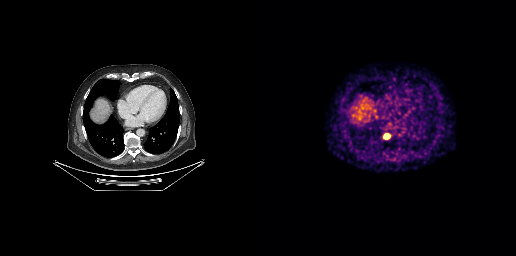
{"image_size":[516,256],"boxes_on":"pet_panel","coord_format":"x0,y0,x1,y1","lesion_bboxes":[[384,134,389,138]],"modality":"PSMA PET/CT","view":"axial","tracer":"[68Ga]Ga-PSMA-11"}